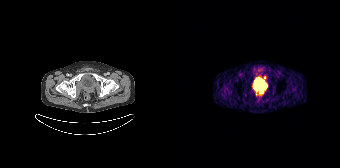
{"modality":"PSMA PET/CT","view":"axial","tracer":"68Ga-PSMA","image_size":[340,168],"boxes_on":"pet_panel","coord_format":"x0,y0,x1,y1","lesion_bboxes":[[262,86,265,91]],"small_foci_centers":[[264,77],[256,88],[260,92]]}